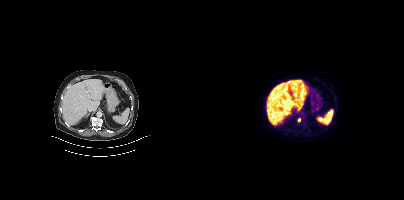
Coordinates are pixels of the whole 404×200 image, on the PET (right) panel. PSMA-avid tumor lesion bounding box (x1, y1, x2, y2): x1=297 y1=118 x2=300 y2=122.